modality: PSMA PET/CT | tracer: [18F]PSMA-1007 | view: axial
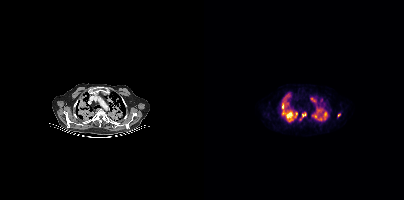
Coordinates are pixels of the whole 404×200 image, on the PET (right) panel. (showing 9 of 10 foci) PSMA-avid tumor lesion bounding boxes (x0,y0,x1,y1): [282,101,293,121]; [318,108,326,119]; [312,112,322,120]; [310,97,316,103]; [285,93,290,97]; [294,112,297,117]. Small PSMA-avid foci (2 to 4 PET voxels across) near (center x, center y): (303, 114); (283, 100); (338, 115).